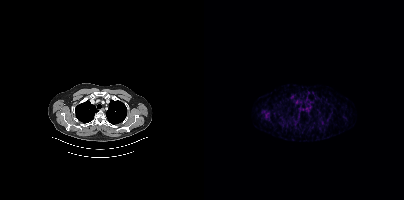
Paired axial CT (left) and PSMA PET (right), 68Ga-PSMA tracer. Acquired on Siemens Biograph mCT Flow 20. Slice position z = -984 mm. Negative for PSMA-avid disease on this slice.